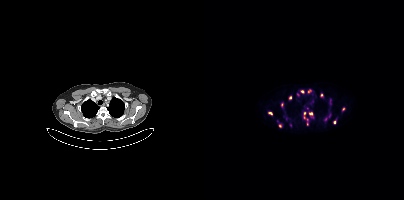
Coordinates are pixels of the whole 404×200 image, on the PET (right) panel. (showing 15 of 20 foci) PSMA-avid tumor lesion bounding boxes (x0, y0)-(x1, y1): (342, 107)-(345, 111) / (328, 113)-(331, 117) / (330, 100)-(331, 104). Small PSMA-avid foci (2 to 4 PET voxels across) near (center x, center y): (302, 91) / (290, 97) / (310, 114) / (280, 125) / (309, 91) / (270, 113) / (321, 95) / (304, 113) / (334, 122) / (298, 94) / (325, 119) / (290, 125).